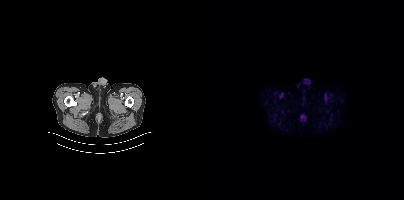
No PSMA-avid tumor lesions on this slice.